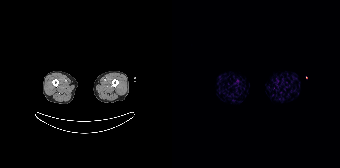
No PSMA-avid tumor lesions on this slice.